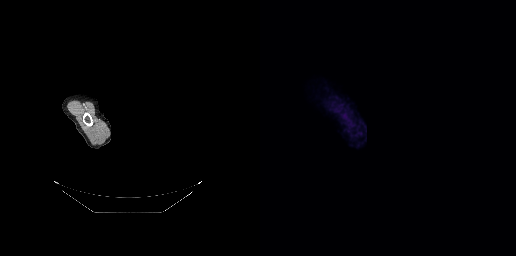
Left: CT. Right: PSMA PET, same axial level, 18F-PSMA tracer. Any black rectangle over the head is a privacy mask, not anatomy. Negative for PSMA-avid disease on this slice.